modality: PSMA PET/CT | tracer: 18F | view: axial
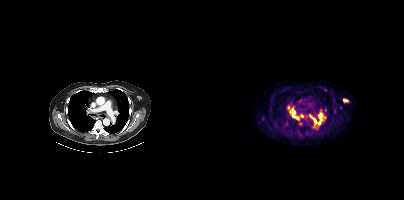
Coordinates are pixels of the whole 404×200 image, on the PET (right) panel. (showing 11 of 12 foci) PSMA-avid tumor lesion bounding boxes (x0,y0,x1,y1): [287,105,299,119] [319,113,325,123] [309,115,316,126] [343,99,348,102]. Small PSMA-avid foci (2 to 4 PET voxels across) near (center x, center y): (263, 119) (301, 115) (287, 116) (300, 123) (274, 125) (310, 133) (270, 108).